modality: PSMA PET/CT | tracer: 68Ga-PSMA | view: axial | PET matrix: 256×256
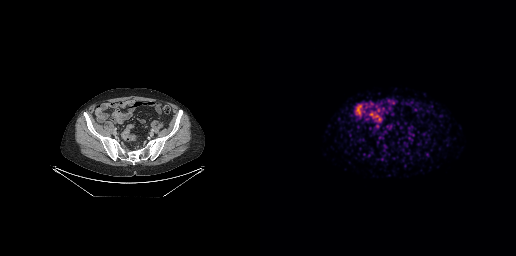
No tumor lesions annotated on this slice.